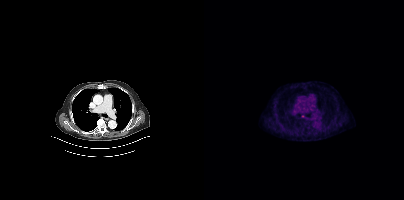
- Left: CT. Right: PSMA PET, same axial level, [18F]PSMA-1007 tracer
- acquired on Siemens Biograph mCT Flow 20
- PET matrix 200×200, 4.1 mm in-plane voxel size
Findings: Coordinates are pixels of the whole 404×200 image, on the PET (right) panel. Small PSMA-avid focus (2 to 4 PET voxels across) near (center x, center y): (303, 116).